Technique: Paired axial CT (left) and PSMA PET (right), 18F tracer. acquired on Siemens Biograph mCT Flow 20. PET matrix 200×200, 4.1 mm in-plane voxel size.
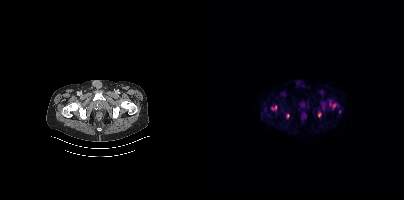
Findings: Coordinates are pixels of the whole 404×200 image, on the PET (right) panel. (showing 5 of 6 foci) PSMA-avid tumor lesion bounding boxes (x0, y0)-(x1, y1): (271, 105)-(276, 110) / (286, 114)-(289, 118). Small PSMA-avid foci (2 to 4 PET voxels across) near (center x, center y): (319, 114) / (334, 105) / (340, 111).